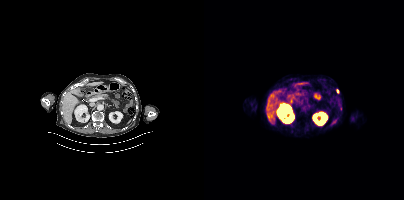
Left: CT. Right: PSMA PET, same axial level, 18F-PSMA tracer. Slice position z = -690 mm. Coordinates are pixels of the whole 404×200 image, on the PET (right) panel. Small PSMA-avid focus (2 to 4 PET voxels across) near (center x, center y): (337, 91).